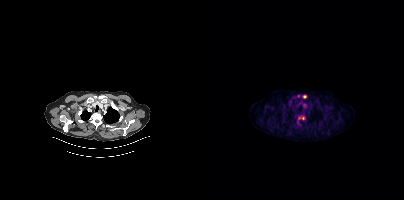
Coordinates are pixels of the whole 404×200 image, on the PET (right) panel. (showing 2 of 3 foci) PSMA-avid tumor lesion bounding box (x1, y1, x2, y2): x1=297 y1=115 x2=305 y2=123. Small PSMA-avid focus (2 to 4 PET voxels across) near (center x, center y): (304, 96).
modality: PSMA PET/CT | tracer: 18F-PSMA | view: axial | PET matrix: 200×200